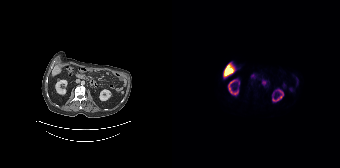
Left: CT. Right: PSMA PET, same axial level, 18F-PSMA tracer. PET matrix 168×168, 4.1 mm in-plane voxel size. Negative for PSMA-avid disease on this slice.